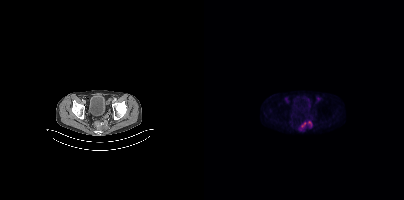
Technique: Left: CT. Right: PSMA PET, same axial level, 18F-PSMA tracer. slice position z = -1489 mm. PET matrix 200×200, 4.1 mm in-plane voxel size.
Findings: Coordinates are pixels of the whole 404×200 image, on the PET (right) panel. PSMA-avid tumor lesion bounding boxes (x1, y1, x2, y2): x1=298 y1=122 x2=306 y2=130 | x1=308 y1=121 x2=311 y2=126.